The head region is masked for de-identification. Left: CT. Right: PSMA PET, same axial level, 18F-PSMA tracer. Slice 157 of 165. PET matrix 168×168, 4.1 mm in-plane voxel size.
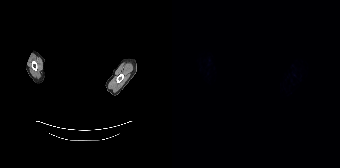
This slice has no annotated PSMA-avid lesion.